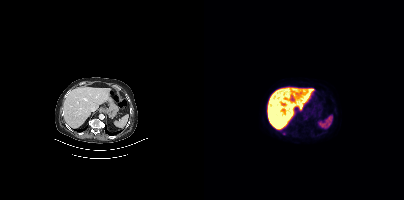
{"modality":"PSMA PET/CT","view":"axial","tracer":"18F-PSMA","image_size":[404,200],"boxes_on":"pet_panel","coord_format":"x0,y0,x1,y1","partial":true,"lesion_bboxes":[]}